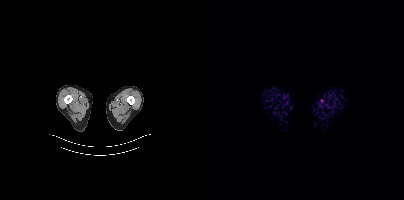
This slice has no annotated PSMA-avid lesion.
modality: PSMA PET/CT | tracer: 18F | view: axial